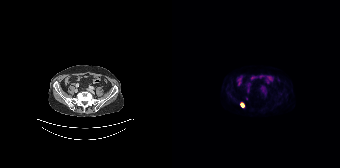
Coordinates are pixels of the whole 340×168 image, on the PET (right) panel. PSMA-avid tumor lesion bounding box (x1, y1, x2, y2): x1=240 y1=102 x2=244 y2=107. Small PSMA-avid focus (2 to 4 PET voxels across) near (center x, center y): (246, 98). Left: CT. Right: PSMA PET, same axial level, 18F tracer. Acquired on Siemens Biograph 64-4R TruePoint.